Left: CT. Right: PSMA PET, same axial level, 18F-PSMA tracer. Slice 337 of 454.
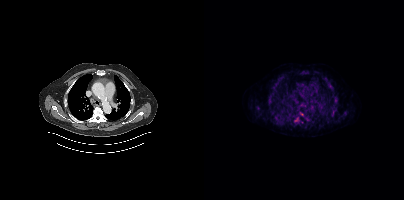
Coordinates are pixels of the whole 404×200 image, on the PET (right) panel. (showing 15 of 18 foci) PSMA-avid tumor lesion bounding boxes (x1, y1, x2, y2): x1=277 y1=116 x2=282 y2=122; x1=334 y1=96 x2=337 y2=102; x1=332 y1=108 x2=336 y2=113; x1=343 y1=111 x2=347 y2=115; x1=302 y1=71 x2=307 y2=74; x1=256 y1=106 x2=259 y2=110; x1=307 y1=119 x2=311 y2=123; x1=295 y1=117 x2=298 y2=121. Small PSMA-avid foci (2 to 4 PET voxels across) near (center x, center y): (269, 96); (271, 112); (283, 75); (331, 89); (272, 93); (326, 78); (302, 122).